Two-panel axial: CT | PSMA PET, 18F tracer. Acquired on Siemens Biograph mCT Flow 20. PET matrix 200×200, 4.1 mm in-plane voxel size.
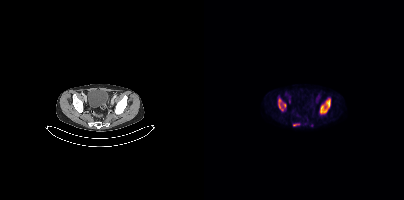
Coordinates are pixels of the whole 404×200 image, on the PET (right) panel. PSMA-avid tumor lesion bounding boxes (x0,y0,x1,y1): [320,98,330,114], [278,98,286,110], [293,124,299,125].